- Paired axial CT (left) and PSMA PET (right), [18F]PSMA-1007 tracer
- slice position z = -512 mm
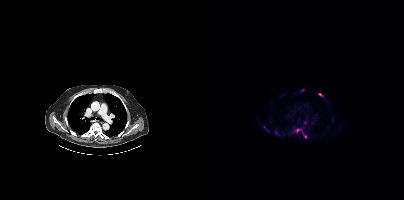
Findings: Coordinates are pixels of the whole 404×200 image, on the PET (right) panel. (showing 6 of 8 foci) PSMA-avid tumor lesion bounding boxes (x0,y0,x1,y1): [296,129,301,132]; [275,131,278,135]. Small PSMA-avid foci (2 to 4 PET voxels across) near (center x, center y): (320, 94); (305, 136); (305, 122); (264, 127).